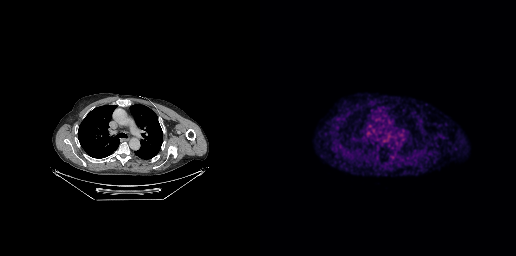
This slice has no annotated PSMA-avid lesion.